modality: PSMA PET/CT | tracer: 68Ga-PSMA | view: axial
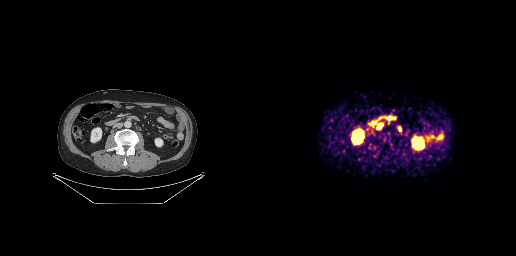
Coordinates are pixels of the whole 516×256 image, on the PET (right) panel. Small PSMA-avid foci (2 to 4 PET voxels across) near (center x, center y): (389, 117) (379, 126) (372, 131).